Two-panel axial: CT | PSMA PET, 18F tracer.
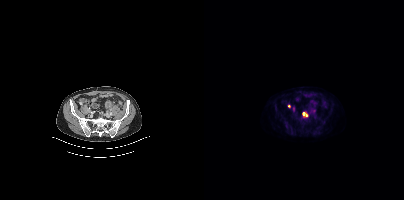
Coordinates are pixels of the whole 404×200 image, on the PET (right) panel. PSMA-avid tumor lesion bounding box (x1, y1, x2, y2): x1=302 y1=112 x2=307 y2=116. Small PSMA-avid focus (2 to 4 PET voxels across) near (center x, center y): (289, 106).